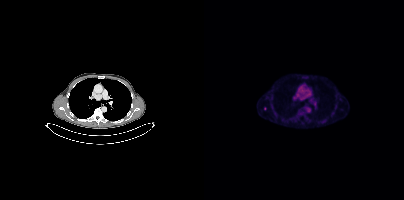
Technique: Two-panel axial: CT | PSMA PET, 18F-PSMA tracer. acquired on Siemens Biograph mCT Flow 20.
Findings: Coordinates are pixels of the whole 404×200 image, on the PET (right) panel. Small PSMA-avid focus (2 to 4 PET voxels across) near (center x, center y): (265, 108).